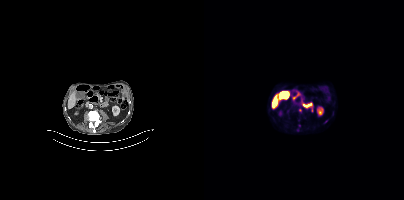
Two-panel axial: CT | PSMA PET, 18F-PSMA tracer. Acquired on Siemens Biograph mCT Flow 20. Slice 156 of 375. Coordinates are pixels of the whole 404×200 image, on the PET (right) panel. (showing 3 of 4 foci) Small PSMA-avid foci (2 to 4 PET voxels across) near (center x, center y): (299, 125); (297, 130); (325, 121).